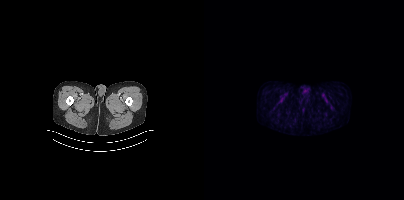
Negative for PSMA-avid disease on this slice.